Left: CT. Right: PSMA PET, same axial level, 18F-PSMA tracer. Slice position z = -276 mm.
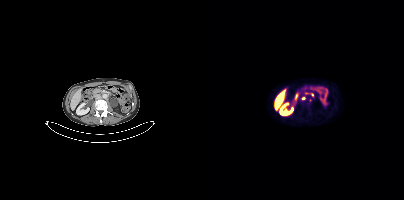
Coordinates are pixels of the whole 404×200 image, on the PET (right) panel. Small PSMA-avid focus (2 to 4 PET voxels across) near (center x, center y): (303, 98).